Technique: Two-panel axial: CT | PSMA PET, 18F-PSMA tracer. acquired on Siemens Biograph mCT Flow 20. PET matrix 200×200, 4.1 mm in-plane voxel size.
Note: The head region is masked for de-identification.
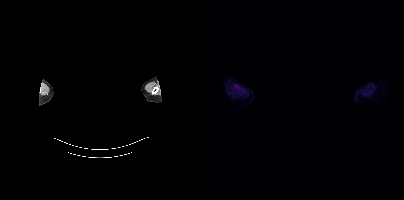
Findings: No PSMA-avid tumor lesions on this slice.